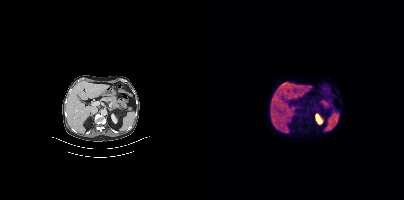
Paired axial CT (left) and PSMA PET (right), 18F tracer. Slice 223 of 427. Negative for PSMA-avid disease on this slice.